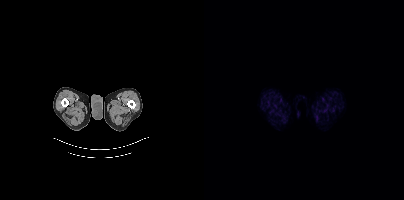
modality: PSMA PET/CT | tracer: 18F-PSMA | view: axial | PET matrix: 200×200
No tumor lesions annotated on this slice.